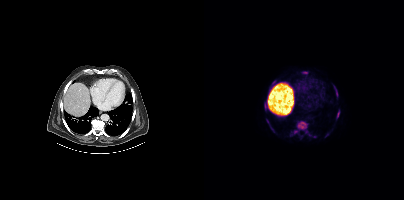
Coordinates are pixels of the whole 404×200 image, on the PET (right) panel. PSMA-avid tumor lesion bounding boxes (partial; 2 more foci not listed):
| # | x0 | y0 | x1 | y1 |
|---|---|---|---|---|
| 1 | 297 | 121 | 307 | 129 |
| 2 | 337 | 111 | 339 | 117 |
| 3 | 270 | 126 | 274 | 132 |
| 4 | 266 | 119 | 268 | 123 |
Small PSMA-avid foci (2 to 4 PET voxels across) near (center x, center y): (295, 131); (306, 131).
Two-panel axial: CT | PSMA PET, 18F tracer. Acquired on Siemens Biograph mCT Flow 20. PET matrix 200×200, 4.1 mm in-plane voxel size.